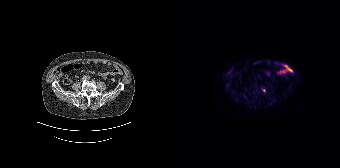
Coordinates are pixels of the whole 340×168 image, on the PET (right) panel. (showing 1 of 2 foci) Small PSMA-avid focus (2 to 4 PET voxels across) near (center x, center y): (263, 90).